modality: PSMA PET/CT | tracer: [18F]PSMA-1007 | view: axial | PET matrix: 200×200
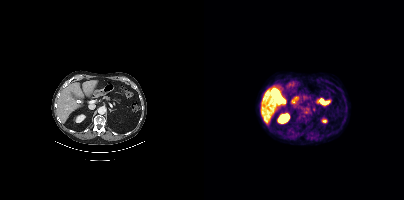
No PSMA-avid tumor lesions on this slice.